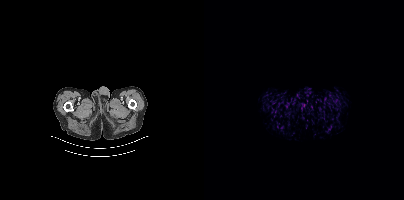
No tumor lesions annotated on this slice.